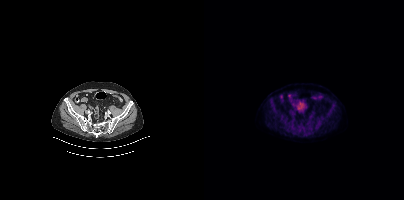
Left: CT. Right: PSMA PET, same axial level, 18F tracer. Acquired on Siemens Biograph mCT Flow 20. This slice has no annotated PSMA-avid lesion.